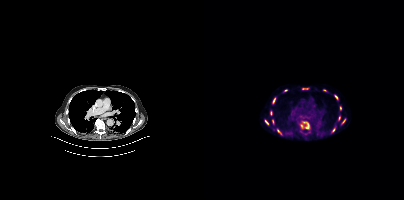
{"modality":"PSMA PET/CT","view":"axial","tracer":"[18F]PSMA-1007","image_size":[404,200],"boxes_on":"pet_panel","coord_format":"x0,y0,x1,y1","lesion_bboxes":[[300,121,309,129],[272,97,275,103],[302,87,309,89],[334,95,338,99],[338,116,340,120],[265,120,268,124],[332,128,335,132],[277,129,281,134],[340,106,341,110],[270,111,272,115],[342,119,345,123]],"small_foci_centers":[[324,90],[272,121]]}